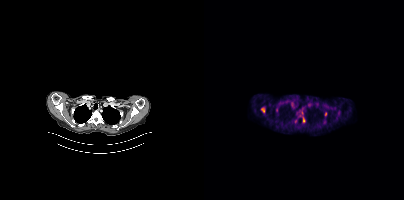
modality: PSMA PET/CT | tracer: 18F-PSMA | view: axial
Coordinates are pixels of the whole 404×200 image, on the PET (right) panel. (showing 3 of 4 foci) PSMA-avid tumor lesion bounding box (x0,y0,x1,y1): [261,107,264,112]. Small PSMA-avid foci (2 to 4 PET voxels across) near (center x, center y): (325, 113) (303, 120).